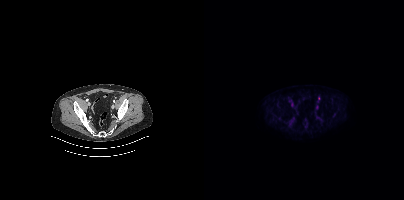
Technique: Paired axial CT (left) and PSMA PET (right), 18F-PSMA tracer. acquired on Siemens Biograph mCT Flow 20.
Findings: Only PSMA-avid lesion pieces thinner than 2 PET voxels on this slice (not listed).